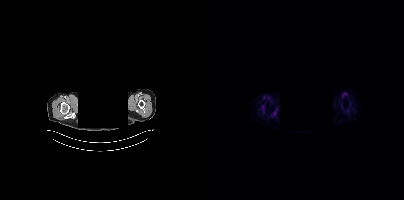
{"image_size":[404,200],"boxes_on":"pet_panel","coord_format":"x0,y0,x1,y1","psma_avid_lesions":false,"de-identification":"rectangular block over head set to black","modality":"PSMA PET/CT","view":"axial","tracer":"[18F]PSMA-1007"}